Two-panel axial: CT | PSMA PET, [18F]PSMA-1007 tracer. Slice position z = -1198 mm. PET matrix 200×200, 4.1 mm in-plane voxel size.
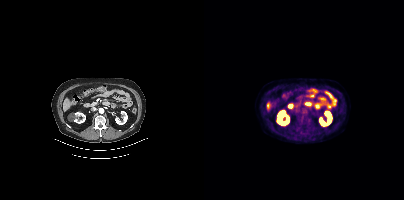
Negative for PSMA-avid disease on this slice.